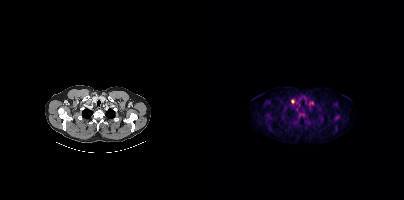
- Two-panel axial: CT | PSMA PET, 18F-PSMA tracer
- PET matrix 200×200, 4.1 mm in-plane voxel size
Findings: Coordinates are pixels of the whole 404×200 image, on the PET (right) panel. Small PSMA-avid foci (2 to 4 PET voxels across) near (center x, center y): (292, 101); (311, 102); (299, 105).